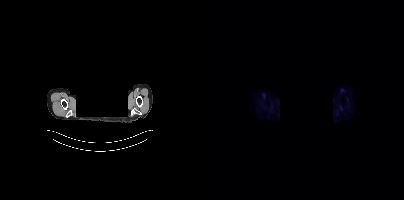
No tumor lesions annotated on this slice. A rectangular block over the head has been blanked out for de-identification. Left: CT. Right: PSMA PET, same axial level, [18F]PSMA-1007 tracer. Acquired on Siemens Biograph mCT Flow 20.